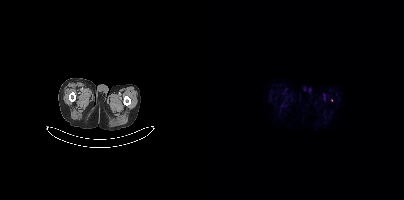
Only PSMA-avid lesion pieces thinner than 2 PET voxels on this slice (not listed).